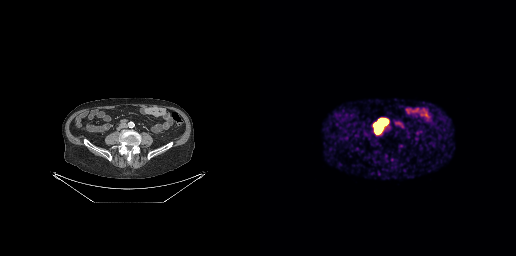
Coordinates are pixels of the whole 516×256 image, on the PET (right) panel. PSMA-avid tumor lesion bounding box (x0,y0,x1,y1): [376,119,386,132]. Left: CT. Right: PSMA PET, same axial level, 68Ga-PSMA tracer.